Left: CT. Right: PSMA PET, same axial level, 68Ga tracer.
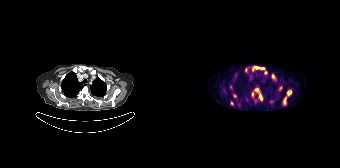
Coordinates are pixels of the whole 340×168 image, on the PET (right) panel. PSMA-avid tumor lesion bounding boxes (partial; 1 more focus not listed):
| # | x0 | y0 | x1 | y1 |
|---|---|---|---|---|
| 1 | 283 | 89 | 292 | 104 |
| 2 | 252 | 66 | 264 | 71 |
| 3 | 254 | 88 | 262 | 100 |
| 4 | 272 | 74 | 275 | 78 |
| 5 | 279 | 86 | 281 | 90 |
| 6 | 231 | 101 | 233 | 105 |
| 7 | 252 | 92 | 253 | 96 |
Small PSMA-avid foci (2 to 4 PET voxels across) near (center x, center y): (265, 72); (234, 95); (230, 87); (245, 69).